modality: PSMA PET/CT | tracer: 18F | view: axial | PET matrix: 168×168
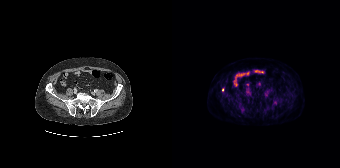
Coordinates are pixels of the whole 340×168 image, on the PET (right) panel. Small PSMA-avid focus (2 to 4 PET voxels across) near (center x, center y): (222, 89).